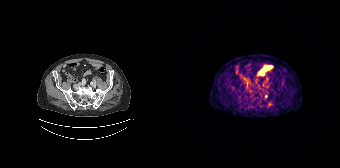
Left: CT. Right: PSMA PET, same axial level, 68Ga tracer. Slice 48 of 165. Coordinates are pixels of the whole 340×168 image, on the PET (right) panel. Small PSMA-avid focus (2 to 4 PET voxels across) near (center x, center y): (266, 95).